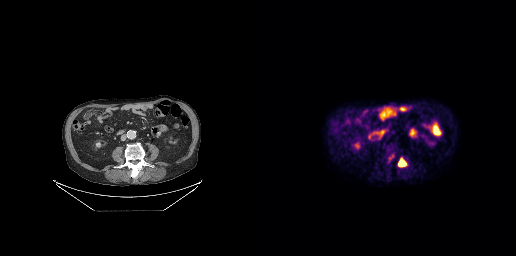
{"image_size":[516,256],"boxes_on":"pet_panel","coord_format":"x0,y0,x1,y1","lesion_bboxes":[[398,159,405,166]],"modality":"PSMA PET/CT","view":"axial","tracer":"[18F]PSMA-1007"}